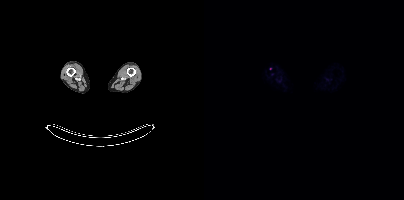
{"modality":"PSMA PET/CT","view":"axial","tracer":"18F","image_size":[404,200],"boxes_on":"pet_panel","coord_format":"x0,y0,x1,y1","lesion_bboxes":[],"small_foci_centers":[[270,68]]}